Two-panel axial: CT | PSMA PET, 18F tracer.
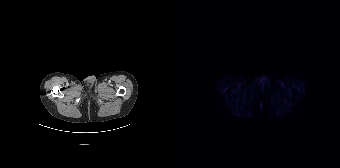
No tumor lesions annotated on this slice.